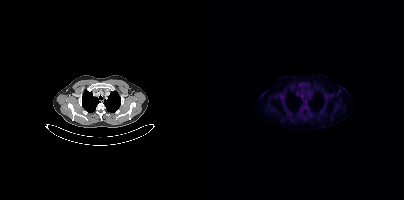
Coordinates are pixels of the whole 404×200 image, on the PET (right) panel. Small PSMA-avid focus (2 to 4 PET voxels across) near (center x, center y): (339, 90). Two-panel axial: CT | PSMA PET, [18F]PSMA-1007 tracer. Acquired on Siemens Biograph mCT Flow 20. Slice 314 of 393.